Left: CT. Right: PSMA PET, same axial level, 18F-PSMA tracer.
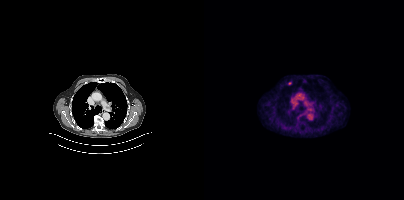
Coordinates are pixels of the whole 404×200 image, on the PET (right) panel. Small PSMA-avid focus (2 to 4 PET voxels across) near (center x, center y): (289, 83).